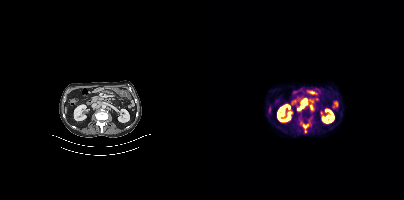
Coordinates are pixels of the whole 404×200 image, on the PET (right) panel. PSMA-avid tumor lesion bounding boxes (x0,y0,x1,y1): [300,120,310,132] [297,99,306,110]. Small PSMA-avid focus (2 to 4 PET voxels across) near (center x, center y): (311, 107).